Technique: Two-panel axial: CT | PSMA PET, 18F tracer. acquired on Siemens Biograph mCT Flow 20.
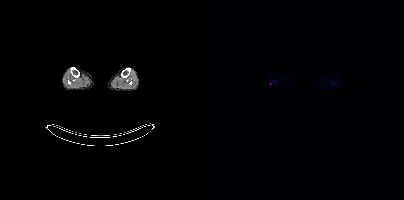
Findings: Only PSMA-avid lesion pieces thinner than 2 PET voxels on this slice (not listed).